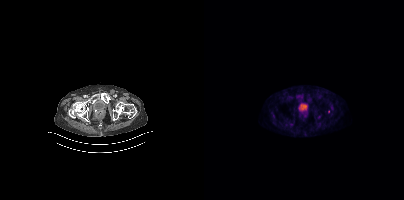
Only PSMA-avid lesion pieces thinner than 2 PET voxels on this slice (not listed).